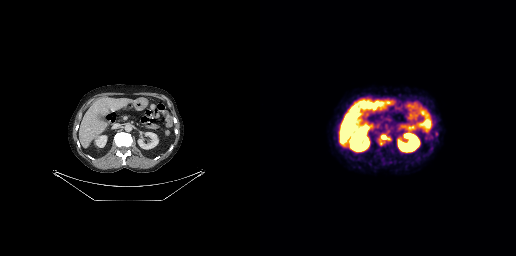
Coordinates are pixels of the whole 516×256 image, on the PET (right) panel. PSMA-avid tumor lesion bounding box (x1, y1, x2, y2): x1=382 y1=135 x2=386 y2=138.